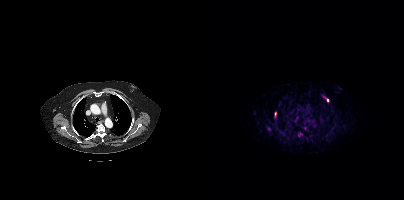
{"modality":"PSMA PET/CT","view":"axial","tracer":"68Ga-PSMA","image_size":[404,200],"boxes_on":"pet_panel","coord_format":"x0,y0,x1,y1","lesion_bboxes":[[322,96,329,102],[298,133,302,136]],"small_foci_centers":[[305,128],[275,114]]}